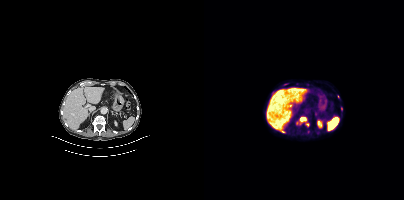
{"image_size":[404,200],"boxes_on":"pet_panel","coord_format":"x0,y0,x1,y1","partial":true,"lesion_bboxes":[[300,117,306,121]],"small_foci_centers":[[341,108],[283,131],[307,124]],"modality":"PSMA PET/CT","view":"axial","tracer":"18F"}